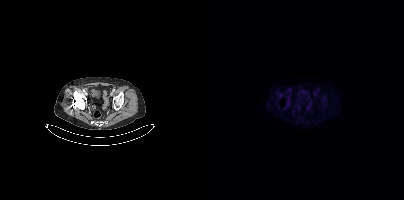
Paired axial CT (left) and PSMA PET (right), 18F-PSMA tracer. No PSMA-avid tumor lesions on this slice.